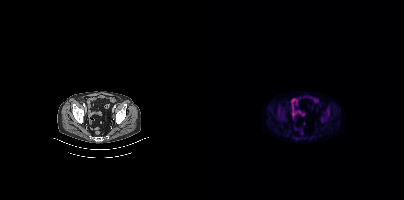
- Left: CT. Right: PSMA PET, same axial level, 18F tracer
- acquired on Siemens Biograph mCT Flow 20
- PET matrix 200×200, 4.1 mm in-plane voxel size
Findings: Coordinates are pixels of the whole 404×200 image, on the PET (right) panel. PSMA-avid tumor lesion bounding box (x1, y1, x2, y2): x1=321 y1=117 x2=326 y2=122.